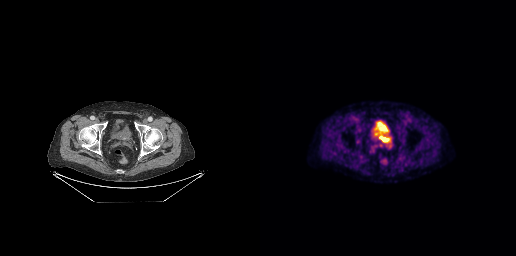
{"modality":"PSMA PET/CT","view":"axial","tracer":"[18F]PSMA-1007","image_size":[516,256],"boxes_on":"pet_panel","coord_format":"x0,y0,x1,y1","partial":true,"lesion_bboxes":[]}